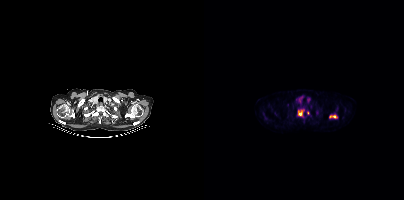
Coordinates are pixels of the whole 404×200 image, on the PET (right) panel. (showing 2 of 3 foci) PSMA-avid tumor lesion bounding boxes (x1, y1, x2, y2): x1=298 y1=110 x2=303 y2=115; x1=329 y1=115 x2=336 y2=118.